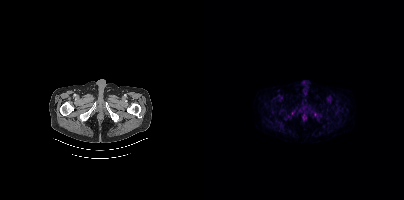
{"image_size":[404,200],"boxes_on":"pet_panel","coord_format":"x0,y0,x1,y1","partial":true,"lesion_bboxes":[],"modality":"PSMA PET/CT","view":"axial","tracer":"[18F]PSMA-1007"}